- Paired axial CT (left) and PSMA PET (right), 18F tracer
- acquired on Siemens Biograph mCT Flow 20
- slice 168 of 435
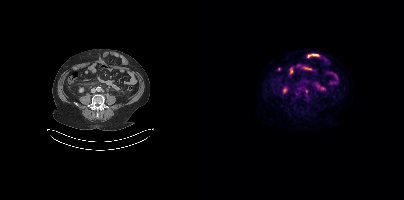
Findings: Coordinates are pixels of the whole 404×200 image, on the PET (right) panel. PSMA-avid tumor lesion bounding boxes (x0, y0)-(x1, y1): (305, 89)-(308, 93) | (306, 95)-(309, 99).